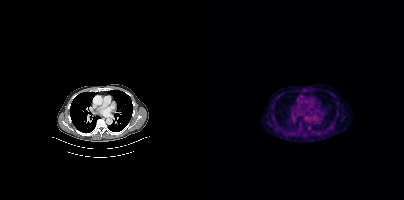
Findings: No PSMA-avid tumor lesions on this slice.
- Two-panel axial: CT | PSMA PET, [18F]PSMA-1007 tracer
- slice 304 of 448